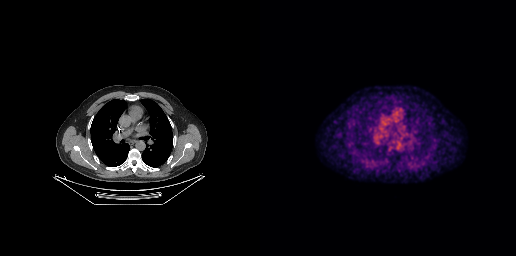
Negative for PSMA-avid disease on this slice.
modality: PSMA PET/CT | tracer: 18F | view: axial | PET matrix: 256×256